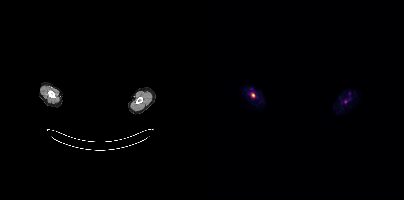
{"image_size":[404,200],"boxes_on":"pet_panel","coord_format":"x0,y0,x1,y1","lesion_bboxes":[],"small_foci_centers":[[253,95]],"deidentification":"facial region redacted","modality":"PSMA PET/CT","view":"axial","tracer":"[18F]PSMA-1007"}